Two-panel axial: CT | PSMA PET, [18F]PSMA-1007 tracer. Acquired on Siemens Biograph mCT Flow 20. Slice 349 of 381. Head region blanked for anonymization (face removed).
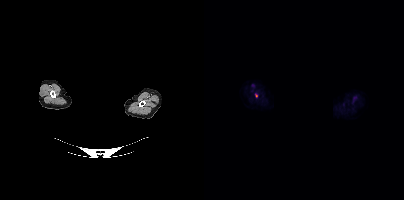
Coordinates are pixels of the whole 404×200 image, on the PET (right) panel. Small PSMA-avid focus (2 to 4 PET voxels across) near (center x, center y): (256, 95).